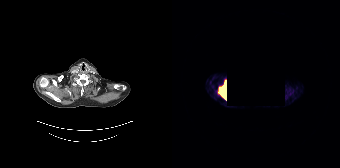
Coordinates are pixels of the whole 340×168 image, on the PET (right) panel. PSMA-avid tumor lesion bounding box (x0, y0)-(x1, y1): (219, 81)-(226, 99).
A rectangular region was set to black for de-identification.